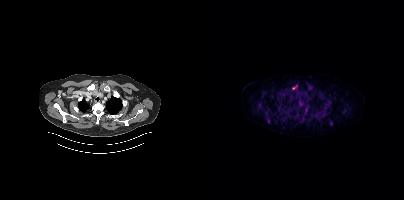
Coordinates are pixels of the whole 404×200 image, on the PET (right) panel. PSMA-avid tumor lesion bounding boxes:
| # | x0 | y0 | x1 | y1 |
|---|---|---|---|---|
| 1 | 325 | 100 | 331 | 107 |
| 2 | 257 | 102 | 262 | 108 |
| 3 | 304 | 107 | 308 | 113 |
| 4 | 295 | 113 | 299 | 117 |
| 5 | 292 | 86 | 297 | 89 |
Small PSMA-avid foci (2 to 4 PET voxels across) near (center x, center y): (310, 88); (268, 121); (285, 93); (331, 123).
Left: CT. Right: PSMA PET, same axial level, 18F tracer. Acquired on Siemens Biograph mCT Flow 20. Slice position z = -260 mm.